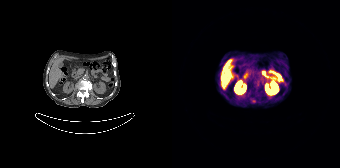
- Two-panel axial: CT | PSMA PET, 68Ga tracer
Findings: No tumor lesions annotated on this slice.